Technique: Left: CT. Right: PSMA PET, same axial level, 18F tracer. slice position z = -1020 mm. PET matrix 168×168, 4.1 mm in-plane voxel size.
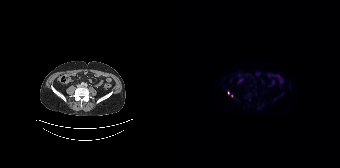
Findings: Coordinates are pixels of the whole 340×168 image, on the PET (right) panel. (showing 2 of 3 foci) Small PSMA-avid foci (2 to 4 PET voxels across) near (center x, center y): (228, 92) (231, 96).